modality: PSMA PET/CT | tracer: 18F-PSMA | view: axial | PET matrix: 200×200
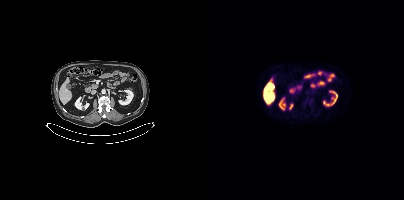
No PSMA-avid tumor lesions on this slice.